Paired axial CT (left) and PSMA PET (right), [68Ga]Ga-PSMA-11 tracer.
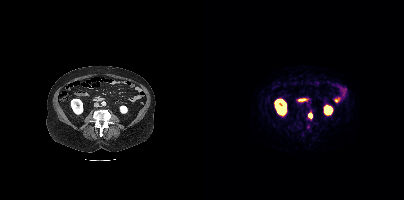
Coordinates are pixels of the whole 404×200 image, on the PET (right) panel. (showing 1 of 2 foci) PSMA-avid tumor lesion bounding box (x0,y0,x1,y1): [308,112,312,118].